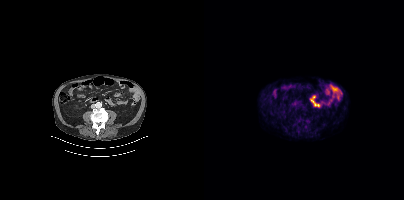
Negative for PSMA-avid disease on this slice.